Technique: Two-panel axial: CT | PSMA PET, [18F]PSMA-1007 tracer. acquired on Siemens Biograph mCT Flow 20.
Note: A rectangle over the head was blacked out to remove identifiable facial features.
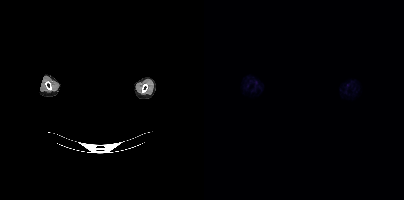
Findings: This slice has no annotated PSMA-avid lesion.